Technique: Paired axial CT (left) and PSMA PET (right), [68Ga]Ga-PSMA-11 tracer.
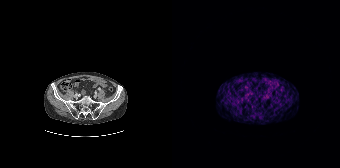
Findings: No tumor lesions annotated on this slice.